Technique: Paired axial CT (left) and PSMA PET (right), 18F tracer. acquired on Siemens Biograph mCT Flow 20.
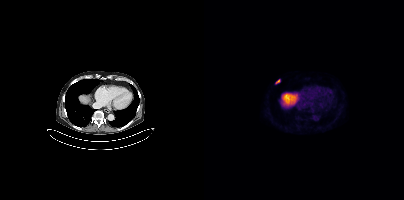
Findings: Coordinates are pixels of the whole 404×200 image, on the PET (right) panel. PSMA-avid tumor lesion bounding box (x0, y0)-(x1, y1): (275, 79)-(280, 84).